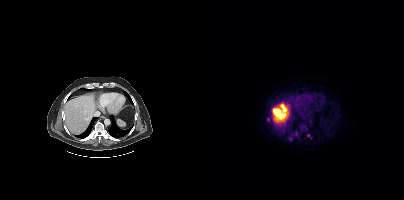
Coordinates are pixels of the whole 404×200 image, on the PET (right) panel. (showing 3 of 4 foci) PSMA-avid tumor lesion bounding box (x0,y0,x1,y1): [289,136,292,140]. Small PSMA-avid foci (2 to 4 PET voxels across) near (center x, center y): (268, 119); (308, 135).
modality: PSMA PET/CT | tracer: [18F]PSMA-1007 | view: axial | PET matrix: 200×200